- Two-panel axial: CT | PSMA PET, 18F tracer
- slice 216 of 413
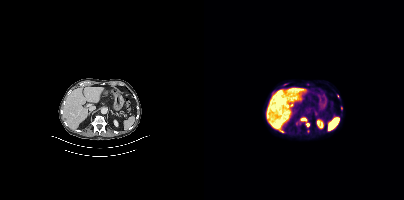
Findings: Coordinates are pixels of the whole 404×200 image, on the PET (right) panel. (showing 4 of 5 foci) PSMA-avid tumor lesion bounding box (x0,y0,x1,y1): [301,118,306,120]. Small PSMA-avid foci (2 to 4 PET voxels across) near (center x, center y): (307, 124), (341, 108), (283, 131).